- Two-panel axial: CT | PSMA PET, 18F-PSMA tracer
- slice 294 of 407
- PET matrix 200×200, 4.1 mm in-plane voxel size
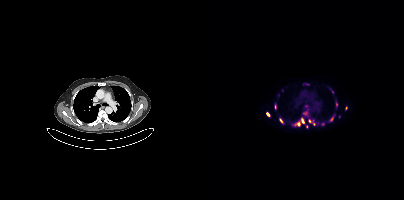
Findings: Coordinates are pixels of the whole 404×200 image, on the PET (right) panel. (showing 12 of 17 foci) PSMA-avid tumor lesion bounding boxes (x0, y0)-(x1, y1): (293, 122)-(300, 126) / (279, 118)-(283, 123) / (301, 118)-(304, 123) / (330, 117)-(333, 121) / (336, 101)-(337, 107) / (266, 112)-(269, 116) / (345, 106)-(347, 110). Small PSMA-avid foci (2 to 4 PET voxels across) near (center x, center y): (309, 120) / (306, 106) / (339, 116) / (322, 123) / (306, 126).